Paired axial CT (left) and PSMA PET (right), 18F-PSMA tracer. Slice 318 of 403.
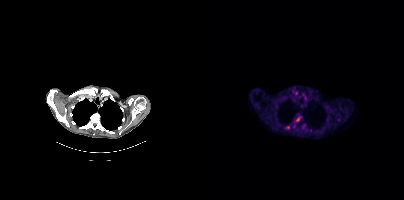
Coordinates are pixels of the whole 404×200 image, on the PET (right) panel. PSMA-avid tumor lesion bounding box (x0,y0,x1,y1): [296,117,300,121]. Small PSMA-avid focus (2 to 4 PET voxels across) near (center x, center y): (288, 127).